Two-panel axial: CT | PSMA PET, 18F tracer. Slice 47 of 429.
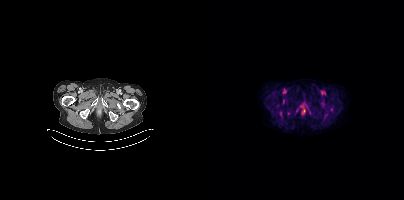
Negative for PSMA-avid disease on this slice.